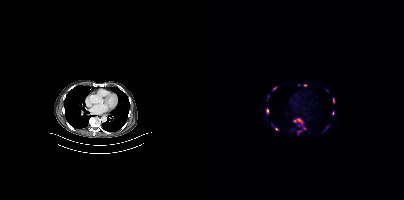
Findings: Coordinates are pixels of the whole 404×200 image, on the PET (right) panel. (showing 8 of 11 foci) PSMA-avid tumor lesion bounding boxes (x1, y1, x2, y2): x1=294 y1=118 x2=306 y2=134; x1=266 y1=108 x2=269 y2=113; x1=333 y1=98 x2=334 y2=102; x1=332 y1=111 x2=334 y2=115. Small PSMA-avid foci (2 to 4 PET voxels across) near (center x, center y): (304, 85); (274, 88); (276, 129); (327, 127).
- Paired axial CT (left) and PSMA PET (right), 18F tracer
- acquired on Siemens Biograph mCT Flow 20
- PET matrix 200×200, 4.1 mm in-plane voxel size